Left: CT. Right: PSMA PET, same axial level, [18F]PSMA-1007 tracer. Acquired on Siemens Biograph mCT Flow 20. Slice 95 of 464. PET matrix 200×200, 4.1 mm in-plane voxel size.
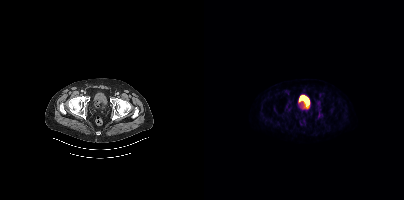
Coordinates are pixels of the whole 404×200 image, on the PET (right) panel. PSMA-avid tumor lesion bounding boxes:
| # | x0 | y0 | x1 | y1 |
|---|---|---|---|---|
| 1 | 285 | 102 | 291 | 110 |
| 2 | 315 | 100 | 320 | 105 |
| 3 | 318 | 113 | 323 | 118 |